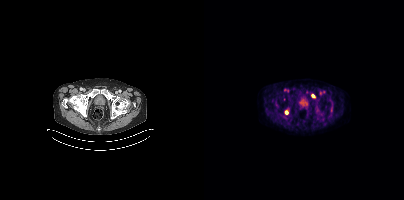
Findings: Coordinates are pixels of the whole 404×200 image, on the PET (right) panel. PSMA-avid tumor lesion bounding box (x0, y0)-(x1, y1): (311, 94)-(315, 97). Small PSMA-avid focus (2 to 4 PET voxels across) near (center x, center y): (286, 112).
- Two-panel axial: CT | PSMA PET, [18F]PSMA-1007 tracer
- slice 66 of 429